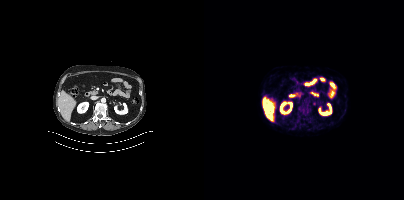
Two-panel axial: CT | PSMA PET, 18F tracer. Acquired on Siemens Biograph mCT Flow 20. Slice position z = -60 mm. Negative for PSMA-avid disease on this slice.